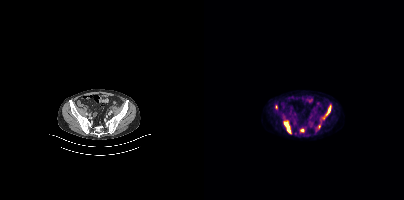
Coordinates are pixels of the whole 404×200 image, on the PET (right) panel. (showing 4 of 5 foci) PSMA-avid tumor lesion bounding boxes (x0,y0,x1,y1): [284,121,290,133]; [323,105,331,119]; [300,129,304,132]. Small PSMA-avid focus (2 to 4 PET voxels across) near (center x, center y): (319, 126).